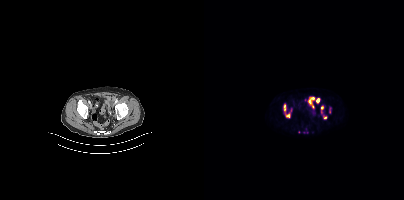
Left: CT. Right: PSMA PET, same axial level, [18F]PSMA-1007 tracer. Slice 71 of 403.
Coordinates are pixels of the whole 404×200 image, on the PET (right) panel. PSMA-avid tumor lesion bounding boxes (partial; 1 more focus not listed):
| # | x0 | y0 | x1 | y1 |
|---|---|---|---|---|
| 1 | 308 | 97 | 314 | 108 |
| 2 | 286 | 109 | 291 | 117 |
| 3 | 283 | 105 | 286 | 110 |
Small PSMA-avid foci (2 to 4 PET voxels across) near (center x, center y): (317, 100); (322, 107); (325, 117).